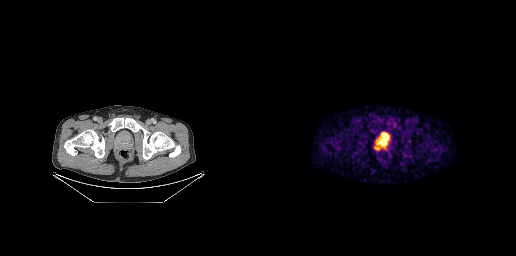
modality: PSMA PET/CT | tracer: 18F-PSMA | view: axial | PET matrix: 256×256
Coordinates are pixels of the whole 516×256 image, on the PET (right) panel. PSMA-avid tumor lesion bounding box (x1, y1, x2, y2): x1=375 y1=134 x2=389 y2=149.